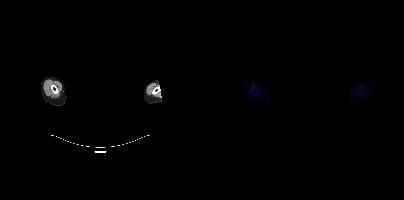
Left: CT. Right: PSMA PET, same axial level, 18F tracer. Acquired on Siemens Biograph mCT Flow 20. Slice 389 of 401. De-identified by setting a box covering the face to black before release. No PSMA-avid tumor lesions on this slice.